Technique: Paired axial CT (left) and PSMA PET (right), [18F]PSMA-1007 tracer. acquired on Siemens Biograph mCT Flow 20.
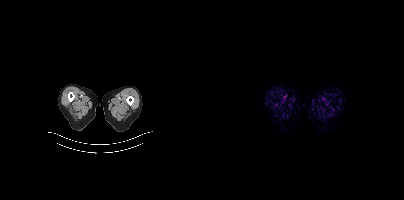
Findings: No tumor lesions annotated on this slice.